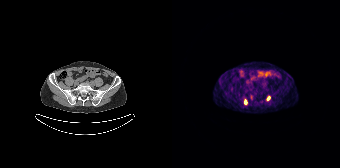
{"modality":"PSMA PET/CT","view":"axial","tracer":"68Ga-PSMA","image_size":[340,168],"boxes_on":"pet_panel","coord_format":"x0,y0,x1,y1","lesion_bboxes":[[266,96,270,101],[244,99,247,104],[250,95,253,99]]}